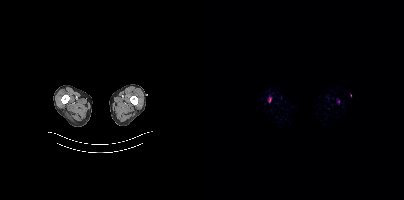
Two-panel axial: CT | PSMA PET, [18F]PSMA-1007 tracer. PET matrix 200×200, 4.1 mm in-plane voxel size. Coordinates are pixels of the whole 404×200 image, on the PET (right) panel. PSMA-avid tumor lesion bounding box (x1, y1, x2, y2): x1=268 y1=97 x2=271 y2=102.